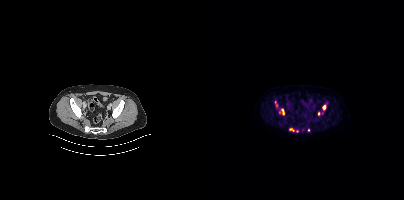
Technique: Left: CT. Right: PSMA PET, same axial level, [18F]PSMA-1007 tracer.
Findings: Coordinates are pixels of the whole 404×200 image, on the PET (right) panel. (showing 5 of 6 foci) PSMA-avid tumor lesion bounding boxes (x1, y1, x2, y2): x1=323 y1=105 x2=325 y2=109 | x1=282 y1=109 x2=284 y2=114 | x1=289 y1=128 x2=293 y2=131. Small PSMA-avid foci (2 to 4 PET voxels across) near (center x, center y): (318, 113) | (308, 129).